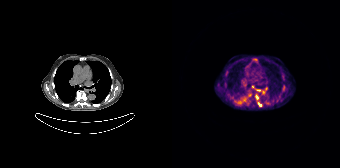
{"modality":"PSMA PET/CT","view":"axial","tracer":"68Ga","image_size":[340,168],"boxes_on":"pet_panel","coord_format":"x0,y0,x1,y1","partial":true,"lesion_bboxes":[[234,100,240,104],[262,87,267,93],[283,86,284,90]],"small_foci_centers":[[258,90],[259,104],[252,86],[249,93],[277,100]]}